The face region was removed for patient privacy by blanking a rectangle over the head. Paired axial CT (left) and PSMA PET (right), 68Ga-PSMA tracer. Acquired on GE Discovery 690.
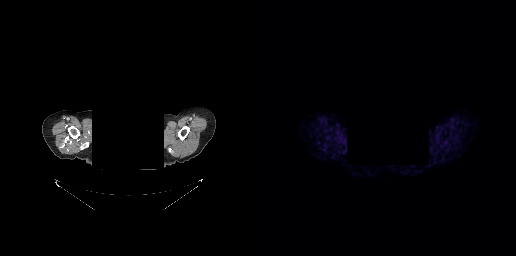
No tumor lesions annotated on this slice.